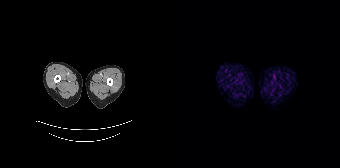
- Paired axial CT (left) and PSMA PET (right), [68Ga]Ga-PSMA-11 tracer
- slice 8 of 165
Findings: This slice has no annotated PSMA-avid lesion.